Left: CT. Right: PSMA PET, same axial level, [18F]PSMA-1007 tracer. Slice 116 of 423. PET matrix 200×200, 4.1 mm in-plane voxel size.
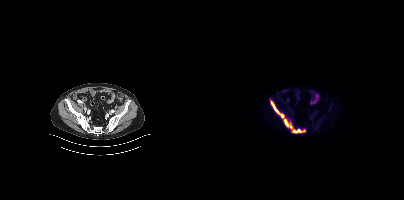
Coordinates are pixels of the whole 404×200 image, on the PET (right) panel. PSMA-avid tumor lesion bounding boxes (x0, y0)-(x1, y1): (271, 102)-(288, 126); (293, 129)-(301, 132). Small PSMA-avid foci (2 to 4 PET voxels across) near (center x, center y): (291, 126); (303, 130).